- Two-panel axial: CT | PSMA PET, 18F-PSMA tracer
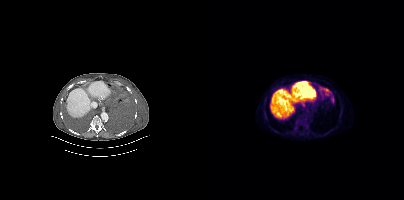
Findings: Coordinates are pixels of the whole 404×200 image, on the PET (right) panel. PSMA-avid tumor lesion bounding boxes (x0,y0,x1,y1): [318,87,332,95] [330,96,334,102] [300,102,304,106].